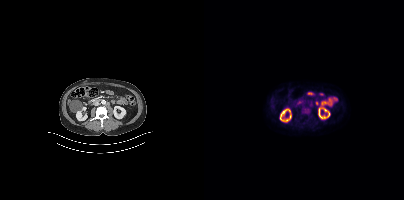
{"image_size":[404,200],"boxes_on":"pet_panel","coord_format":"x0,y0,x1,y1","psma_avid_lesions":false,"modality":"PSMA PET/CT","view":"axial","tracer":"[18F]PSMA-1007"}